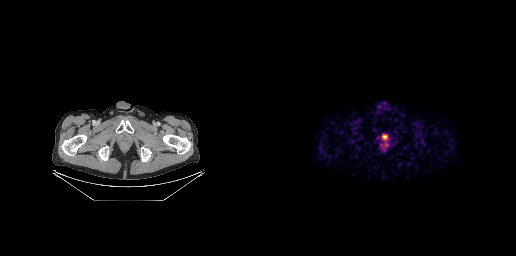
{"image_size":[516,256],"boxes_on":"pet_panel","coord_format":"x0,y0,x1,y1","psma_avid_lesions":false,"modality":"PSMA PET/CT","view":"axial","tracer":"[68Ga]Ga-PSMA-11"}